- Paired axial CT (left) and PSMA PET (right), 18F tracer
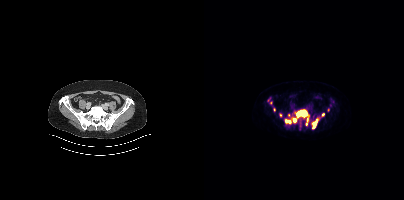
Findings: Coordinates are pixels of the whole 404×200 image, on the PET (right) panel. (showing 8 of 10 foci) PSMA-avid tumor lesion bounding boxes (x1, y1, x2, y2): x1=292 y1=110 x2=307 y2=122 | x1=312 y1=119 x2=317 y2=128 | x1=285 y1=119 x2=291 y2=123 | x1=306 y1=117 x2=308 y2=125. Small PSMA-avid foci (2 to 4 PET voxels across) near (center x, center y): (323, 114) | (280, 115) | (274, 109) | (288, 114).